Left: CT. Right: PSMA PET, same axial level, [18F]PSMA-1007 tracer. Acquired on Siemens Biograph mCT Flow 20.
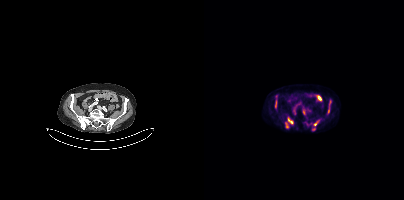
Coordinates are pixels of the whole 404×200 image, on the PET (right) panel. (showing 5 of 6 foci) PSMA-avid tumor lesion bounding boxes (x0, y0)-(x1, y1): (288, 117)-(293, 124); (328, 104)-(329, 113); (275, 100)-(276, 107); (285, 123)-(288, 127). Small PSMA-avid focus (2 to 4 PET voxels across) near (center x, center y): (315, 124).